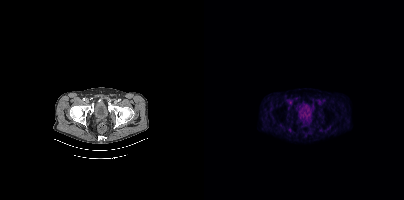
This slice has no annotated PSMA-avid lesion.